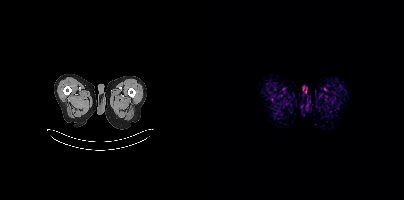
Left: CT. Right: PSMA PET, same axial level, [18F]PSMA-1007 tracer. This slice has no annotated PSMA-avid lesion.